- the face region was removed for patient privacy by blanking a rectangle over the head
- Two-panel axial: CT | PSMA PET, 18F tracer
- acquired on Siemens Biograph mCT Flow 20
- slice 367 of 403
- PET matrix 200×200, 4.1 mm in-plane voxel size
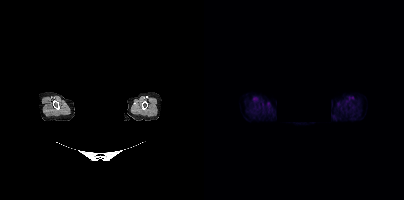
Findings: This slice has no annotated PSMA-avid lesion.